- Two-panel axial: CT | PSMA PET, [18F]PSMA-1007 tracer
- acquired on Siemens Biograph mCT Flow 20
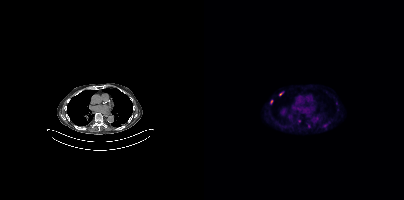
Findings: Coordinates are pixels of the whole 404×200 image, on the PET (right) panel. PSMA-avid tumor lesion bounding boxes (x1, y1, x2, y2): x1=308 y1=124 x2=310 y2=128; x1=279 y1=92 x2=283 y2=95. Small PSMA-avid foci (2 to 4 PET voxels across) near (center x, center y): (271, 101); (299, 121).